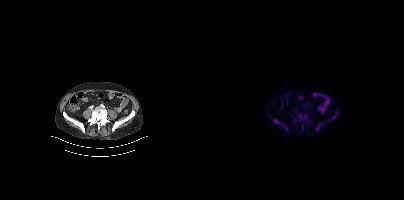
Coordinates are pixels of the whole 404×200 image, on the PET (right) panel. (showing 7 of 10 foci) PSMA-avid tumor lesion bounding boxes (x0,y0,x1,y1): [273,119,287,131], [332,112,338,119], [316,124,320,130], [305,114,307,119]. Small PSMA-avid foci (2 to 4 PET voxels across) near (center x, center y): (300, 118), (302, 127), (322, 124).